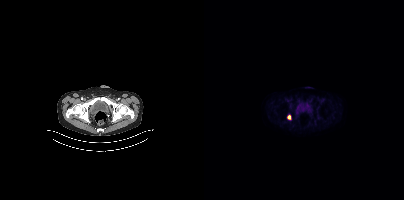
Coordinates are pixels of the whole 404×200 image, on the PET (right) panel. PSMA-avid tumor lesion bounding box (x0, y0)-(x1, y1): (287, 115)-(290, 119).